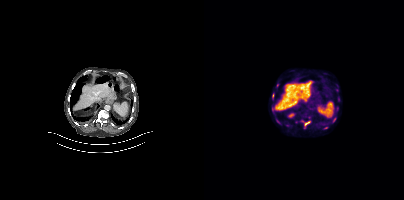
Left: CT. Right: PSMA PET, same axial level, [18F]PSMA-1007 tracer. Acquired on Siemens Biograph mCT Flow 20.
Coordinates are pixels of the whole 404×200 image, on the PET (right) panel. PSMA-avid tumor lesion bounding boxes (partial; 1 more focus not listed):
| # | x0 | y0 | x1 | y1 |
|---|---|---|---|---|
| 1 | 323 | 123 | 330 | 129 |
| 2 | 301 | 120 | 310 | 128 |
| 3 | 271 | 108 | 276 | 115 |
| 4 | 276 | 118 | 282 | 125 |
| 5 | 275 | 100 | 280 | 105 |
| 6 | 272 | 93 | 274 | 98 |
| 7 | 333 | 118 | 336 | 122 |
| 8 | 284 | 121 | 286 | 125 |
Small PSMA-avid foci (2 to 4 PET voxels across) near (center x, center y): (337, 90); (277, 85); (337, 108); (338, 99).